Paired axial CT (left) and PSMA PET (right), [18F]PSMA-1007 tracer. Acquired on Siemens Biograph mCT Flow 20.
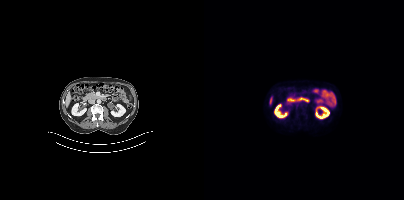
No PSMA-avid tumor lesions on this slice.